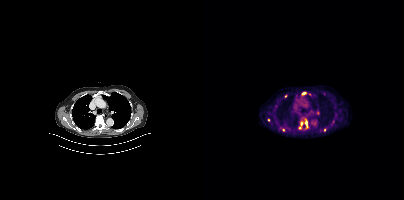
Coordinates are pixels of the whole 404×200 image, on the PET (right) panel. PSMA-avid tumor lesion bounding boxes (x1, y1, x2, y2): x1=305 y1=119 x2=307 y2=127; x1=299 y1=122 x2=303 y2=128; x1=302 y1=92 x2=306 y2=95. Small PSMA-avid foci (2 to 4 PET voxels across) near (center x, center y): (324, 129); (285, 96); (268, 120); (283, 129).